- Paired axial CT (left) and PSMA PET (right), 18F tracer
- acquired on Siemens Biograph mCT Flow 20
- slice 255 of 409
- PET matrix 200×200, 4.1 mm in-plane voxel size
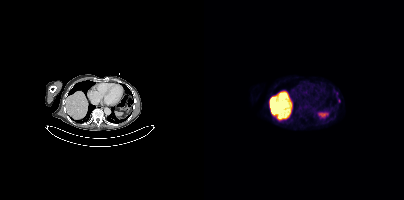
Findings: Coordinates are pixels of the whole 404×200 image, on the PET (right) panel. Small PSMA-avid foci (2 to 4 PET voxels across) near (center x, center y): (336, 92), (339, 100).